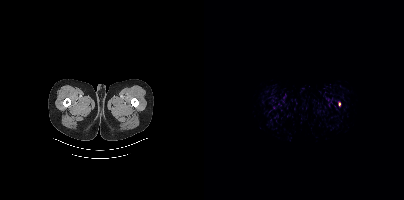
{"modality":"PSMA PET/CT","view":"axial","tracer":"18F","image_size":[404,200],"boxes_on":"pet_panel","coord_format":"x0,y0,x1,y1","lesion_bboxes":[[338,101,340,106]]}